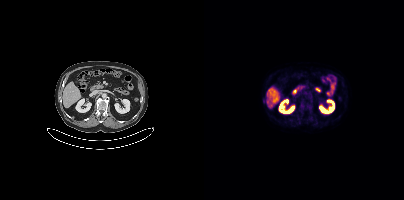
- Left: CT. Right: PSMA PET, same axial level, 18F-PSMA tracer
Findings: Negative for PSMA-avid disease on this slice.